Technique: Paired axial CT (left) and PSMA PET (right), 18F-PSMA tracer. PET matrix 256×256, 2.7 mm in-plane voxel size.
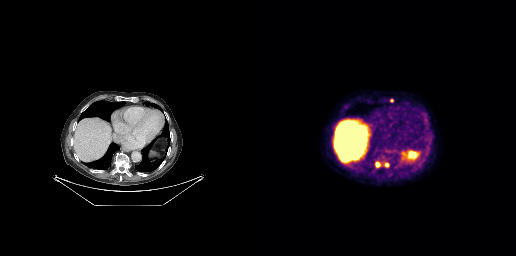
Findings: Coordinates are pixels of the whole 516×256 image, on the PET (right) panel. PSMA-avid tumor lesion bounding boxes (x0, y0)-(x1, y1): (376, 162)-(379, 167); (426, 119)-(429, 123). Small PSMA-avid foci (2 to 4 PET voxels across) near (center x, center y): (391, 100); (386, 164).